Technique: Left: CT. Right: PSMA PET, same axial level, [18F]PSMA-1007 tracer.
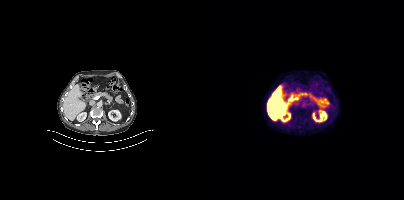
Findings: Negative for PSMA-avid disease on this slice.